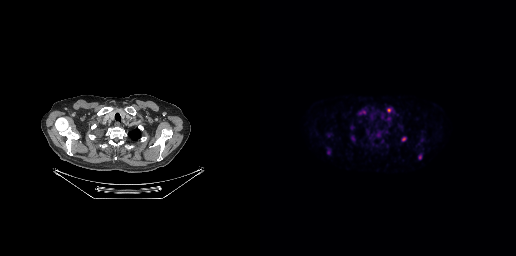
Coordinates are pixels of the whole 516×256 image, on the PET (right) panel. (showing 5 of 7 foci) PSMA-avid tumor lesion bounding boxes (x1, y1, x2, y2): x1=387 y1=107 x2=393 y2=113 | x1=418 y1=154 x2=422 y2=159. Small PSMA-avid foci (2 to 4 PET voxels across) near (center x, center y): (388, 118) | (403, 139) | (382, 117).